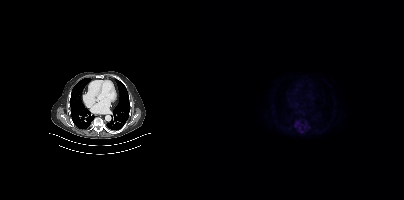
Coordinates are pixels of the whole 404×200 image, on the PET (right) panel. (showing 4 of 5 foci) PSMA-avid tumor lesion bounding box (x0, y0)-(x1, y1): (295, 120)-(303, 127). Small PSMA-avid foci (2 to 4 PET voxels across) near (center x, center y): (301, 131) | (305, 127) | (308, 127).